Head region blanked for anonymization (face removed). Two-panel axial: CT | PSMA PET, 18F-PSMA tracer. Slice 273 of 299. PET matrix 256×256, 2.7 mm in-plane voxel size.
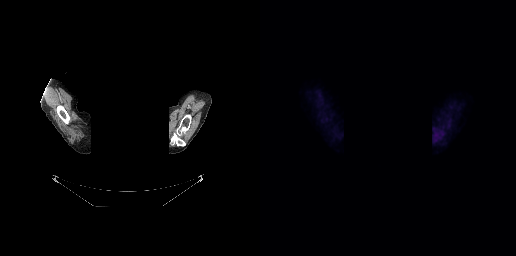
This slice has no annotated PSMA-avid lesion.